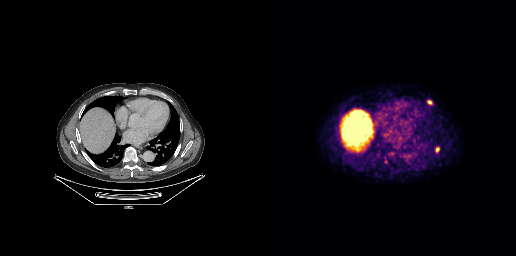
modality: PSMA PET/CT | tracer: [18F]PSMA-1007 | view: axial | PET matrix: 256×256
Coordinates are pixels of the whole 516×256 image, on the PET (right) panel. PSMA-avid tumor lesion bounding boxes (x0,y0,x1,y1): [427,100,432,104]; [435,147,439,152]; [389,152,393,154]. Small PSMA-avid focus (2 to 4 PET voxels across) near (center x, center y): (385, 161).